Any black rectangle over the head is a privacy mask, not anatomy. Paired axial CT (left) and PSMA PET (right), [18F]PSMA-1007 tracer. Slice position z = -863 mm. PET matrix 200×200, 4.1 mm in-plane voxel size.
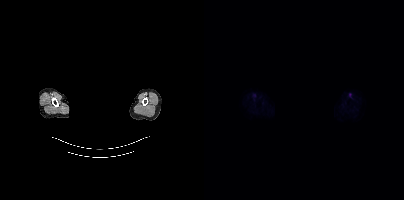
Negative for PSMA-avid disease on this slice.